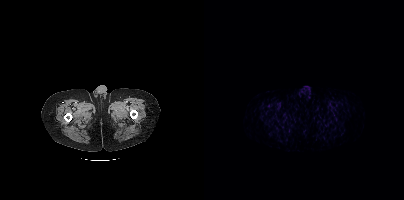
Findings: No PSMA-avid tumor lesions on this slice.
- Paired axial CT (left) and PSMA PET (right), [68Ga]Ga-PSMA-11 tracer
- acquired on Siemens Biograph mCT Flow 20
- slice 30 of 444